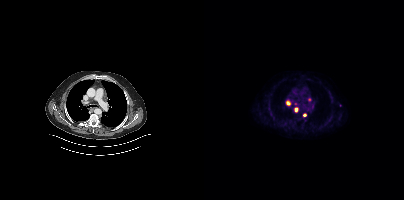
{"modality":"PSMA PET/CT","view":"axial","tracer":"18F-PSMA","image_size":[404,200],"boxes_on":"pet_panel","coord_format":"x0,y0,x1,y1","lesion_bboxes":[[286,101,290,105],[294,107,298,112]],"small_foci_centers":[[304,114],[309,99]]}